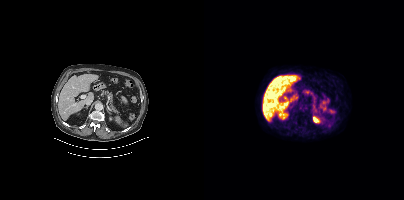
modality: PSMA PET/CT | tracer: 18F-PSMA | view: axial | PET matrix: 200×200
No PSMA-avid tumor lesions on this slice.